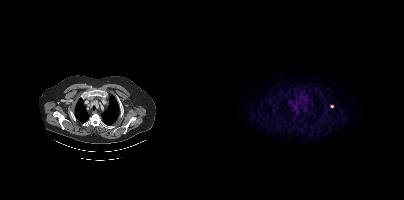
- Two-panel axial: CT | PSMA PET, 18F tracer
- acquired on Siemens Biograph mCT Flow 20
Findings: Coordinates are pixels of the whole 404×200 image, on the PET (right) panel. Small PSMA-avid focus (2 to 4 PET voxels across) near (center x, center y): (332, 106).